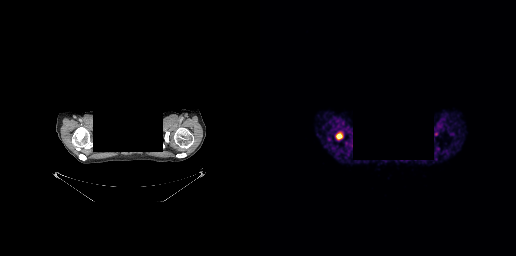
{"image_size":[516,256],"boxes_on":"pet_panel","coord_format":"x0,y0,x1,y1","lesion_bboxes":[[336,133,342,138]],"modality":"PSMA PET/CT","view":"axial","tracer":"68Ga","deidentification":"facial region redacted"}